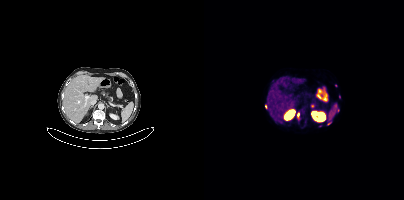
Technique: Two-panel axial: CT | PSMA PET, 68Ga-PSMA tracer. slice 220 of 411. PET matrix 200×200, 4.1 mm in-plane voxel size.
Findings: Coordinates are pixels of the whole 404×200 image, on the PET (right) panel. (showing 5 of 8 foci) PSMA-avid tumor lesion bounding box (x0, y0)-(x1, y1): (297, 113)-(299, 120). Small PSMA-avid foci (2 to 4 PET voxels across) near (center x, center y): (265, 106) / (336, 85) / (338, 110) / (329, 123).